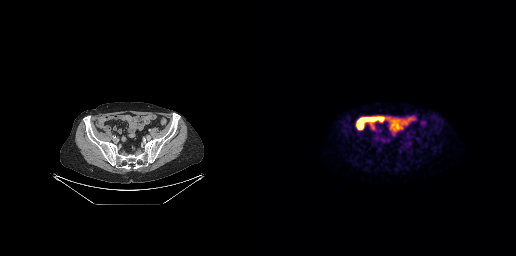
Findings: No PSMA-avid tumor lesions on this slice.
Technique: Paired axial CT (left) and PSMA PET (right), [18F]PSMA-1007 tracer. PET matrix 256×256, 2.7 mm in-plane voxel size.